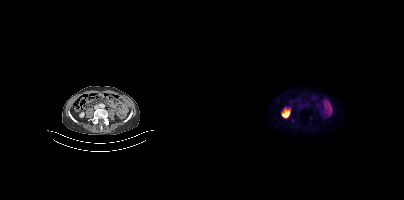
modality: PSMA PET/CT | tracer: [18F]PSMA-1007 | view: axial
Coordinates are pixels of the whole 404×200 image, on the PET (right) panel. PSMA-avid tumor lesion bounding box (x0, y0)-(x1, y1): (291, 118)-(293, 122).